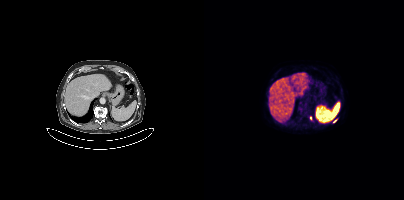
{"modality":"PSMA PET/CT","view":"axial","tracer":"18F","image_size":[404,200],"boxes_on":"pet_panel","coord_format":"x0,y0,x1,y1","partial":true,"lesion_bboxes":[],"small_foci_centers":[[334,121]]}